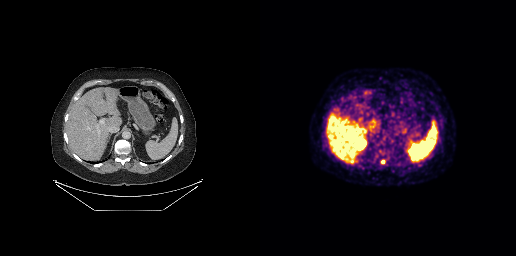
Two-panel axial: CT | PSMA PET, [18F]PSMA-1007 tracer. Slice position z = -566 mm. Coordinates are pixels of the whole 516×256 image, on the PET (right) panel. Small PSMA-avid focus (2 to 4 PET voxels across) near (center x, center y): (383, 162).